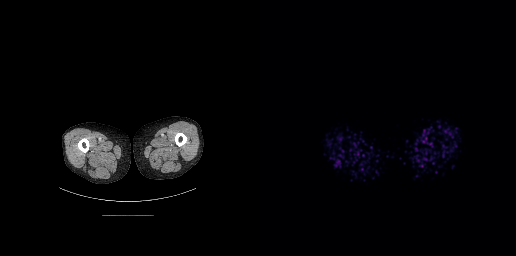
{"modality":"PSMA PET/CT","view":"axial","tracer":"18F","image_size":[516,256],"boxes_on":"pet_panel","coord_format":"x0,y0,x1,y1","psma_avid_lesions":false}